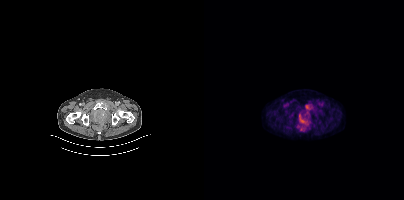
Only PSMA-avid lesion pieces thinner than 2 PET voxels on this slice (not listed).